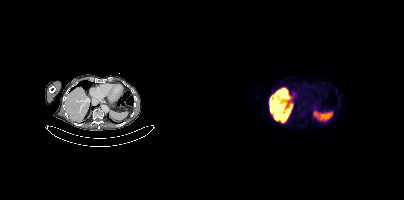
Technique: Paired axial CT (left) and PSMA PET (right), 18F-PSMA tracer. acquired on Siemens Biograph mCT Flow 20.
Findings: Negative for PSMA-avid disease on this slice.